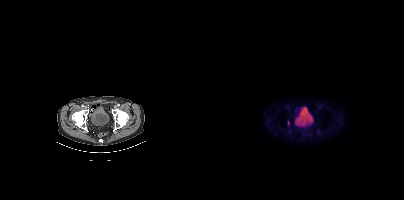
Coordinates are pixels of the whole 404×200 image, on the PET (right) panel. (showing 1 of 2 foci) Small PSMA-avid focus (2 to 4 PET voxels across) near (center x, center y): (288, 122).